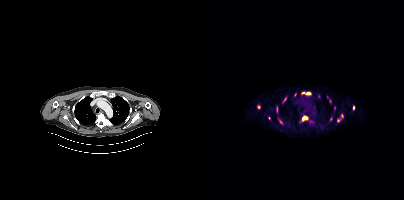
Paired axial CT (left) and PSMA PET (right), 18F-PSMA tracer. Acquired on Siemens Biograph mCT Flow 20. Slice 280 of 401. PET matrix 200×200, 4.1 mm in-plane voxel size.
Coordinates are pixels of the whole 404×200 image, on the PET (right) panel. PSMA-avid tumor lesion bounding boxes (partial; 4 more foci not listed):
| # | x0 | y0 | x1 | y1 |
|---|---|---|---|---|
| 1 | 302 | 92 | 311 | 95 |
| 2 | 302 | 116 | 307 | 121 |
| 3 | 283 | 97 | 286 | 102 |
| 4 | 276 | 106 | 277 | 111 |
Small PSMA-avid foci (2 to 4 PET voxels across) near (center x, center y): (338, 120); (342, 115); (295, 94); (353, 107); (281, 121); (258, 107); (330, 119); (334, 107).